Paired axial CT (left) and PSMA PET (right), 18F-PSMA tracer.
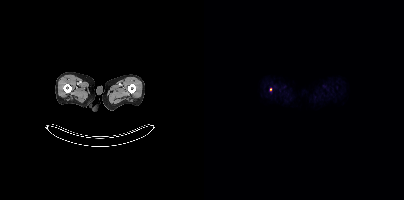
Coordinates are pixels of the whole 404×200 image, on the PET (right) panel. Small PSMA-avid focus (2 to 4 PET voxels across) near (center x, center y): (270, 89).